- Left: CT. Right: PSMA PET, same axial level, [18F]PSMA-1007 tracer
- acquired on GE Discovery 690
- PET matrix 256×256, 2.7 mm in-plane voxel size
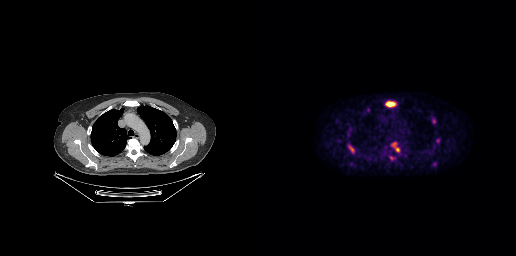
Findings: Coordinates are pixels of the whole 516×256 image, on the PET (right) panel. PSMA-avid tumor lesion bounding boxes (x1, y1, x2, y2): x1=385 y1=101 x2=395 y2=106 | x1=348 y1=145 x2=354 y2=153 | x1=432 y1=118 x2=435 y2=123. Small PSMA-avid foci (2 to 4 PET voxels across) near (center x, center y): (397, 149) | (394, 144).